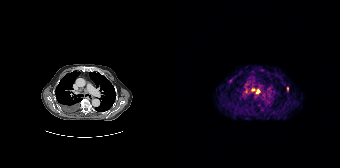
Findings: Coordinates are pixels of the whole 340×168 image, on the PET (right) panel. PSMA-avid tumor lesion bounding boxes (x0,y0,x1,y1): [251,88,260,94] [286,87,288,91].
Technique: Two-panel axial: CT | PSMA PET, 68Ga-PSMA tracer. slice 150 of 195. PET matrix 168×168, 4.1 mm in-plane voxel size.